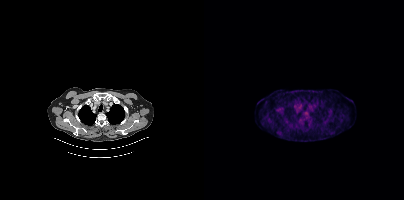
This slice has no annotated PSMA-avid lesion.